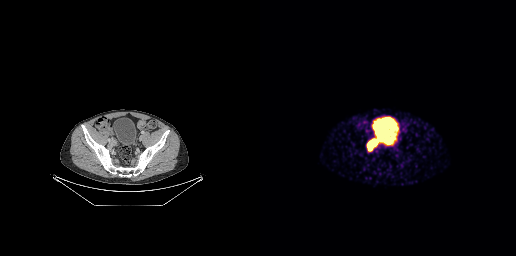
Coordinates are pixels of the whole 516×256 image, on the PET (right) panel. PSMA-avid tumor lesion bounding box (x0, y0)-(x1, y1): (367, 139)-(377, 150). Two-panel axial: CT | PSMA PET, [68Ga]Ga-PSMA-11 tracer. Slice position z = -784 mm. PET matrix 256×256, 2.7 mm in-plane voxel size.